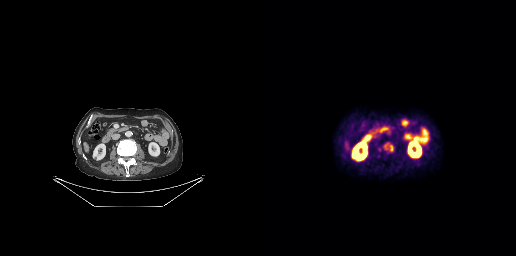
Technique: Paired axial CT (left) and PSMA PET (right), [18F]PSMA-1007 tracer.
Findings: Coordinates are pixels of the whole 516×256 image, on the PET (right) panel. PSMA-avid tumor lesion bounding box (x1, y1, x2, y2): x1=384 y1=143 x2=393 y2=151.